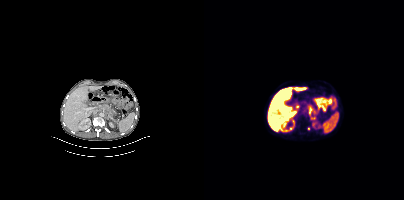
modality: PSMA PET/CT | tracer: 18F-PSMA | view: axial | PET matrix: 200×200
Coordinates are pixels of the whole 404×200 image, on the PET (right) panel. PSMA-avid tumor lesion bounding box (x1, y1, x2, y2): x1=308 y1=106 x2=315 y2=119. Small PSMA-avid focus (2 to 4 PET voxels across) near (center x, center y): (308, 128).